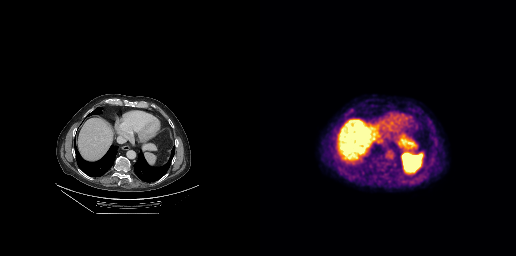
- Paired axial CT (left) and PSMA PET (right), 18F-PSMA tracer
- PET matrix 256×256, 2.7 mm in-plane voxel size
Findings: Negative for PSMA-avid disease on this slice.